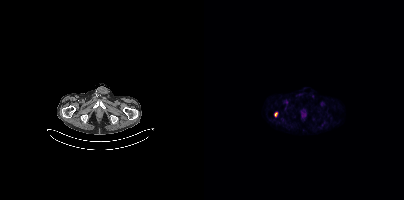
Coordinates are pixels of the whole 404×200 image, on the PET (right) panel. PSMA-avid tumor lesion bounding box (x1, y1, x2, y2): x1=274 y1=112 x2=277 y2=116.